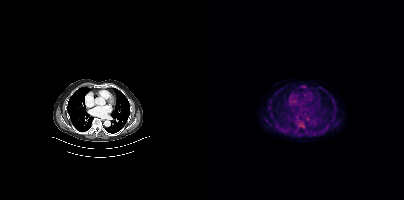
Coordinates are pixels of the whole 404×200 image, on the PET (right) panel. PSMA-avid tumor lesion bounding box (x1, y1, x2, y2): x1=300 y1=123 x2=304 y2=128.